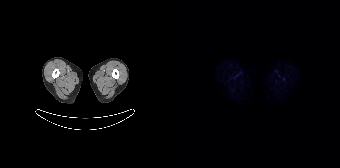
Findings: Negative for PSMA-avid disease on this slice.
- Two-panel axial: CT | PSMA PET, 18F tracer
- slice position z = 1328 mm
- PET matrix 168×168, 4.1 mm in-plane voxel size